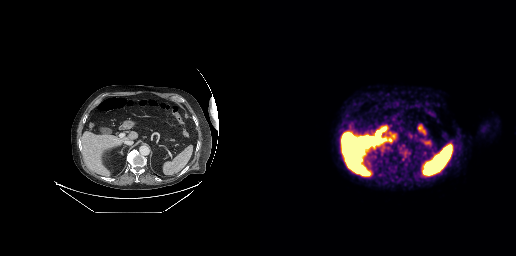
This slice has no annotated PSMA-avid lesion.